- Two-panel axial: CT | PSMA PET, 18F tracer
- PET matrix 200×200, 4.1 mm in-plane voxel size
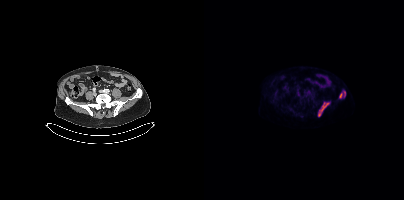
Findings: Coordinates are pixels of the whole 404×200 image, on the PET (right) panel. PSMA-avid tumor lesion bounding boxes (x1, y1, x2, y2): x1=318 y1=102 x2=329 y2=116; x1=339 y1=93 x2=342 y2=98; x1=343 y1=91 x2=345 y2=96.